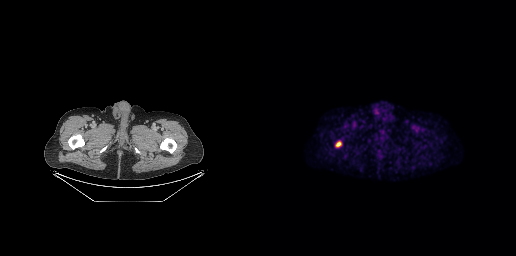
Paired axial CT (left) and PSMA PET (right), 18F-PSMA tracer. Slice 55 of 299. PET matrix 256×256, 2.7 mm in-plane voxel size.
Coordinates are pixels of the whole 516×256 image, on the PET (right) panel. PSMA-avid tumor lesion bounding boxes:
| # | x0 | y0 | x1 | y1 |
|---|---|---|---|---|
| 1 | 336 | 142 | 340 | 146 |